Two-panel axial: CT | PSMA PET, 18F tracer. PET matrix 200×200, 4.1 mm in-plane voxel size.
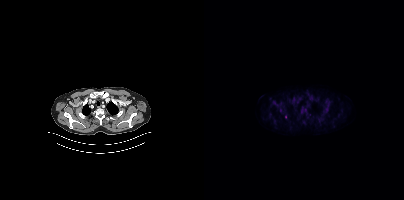
Only PSMA-avid lesion pieces thinner than 2 PET voxels on this slice (not listed).